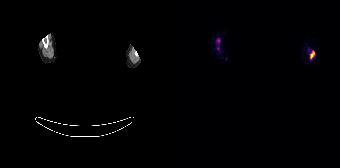
Left: CT. Right: PSMA PET, same axial level, 18F tracer. Acquired on Siemens Biograph 64-4R TruePoint. PET matrix 168×168, 4.1 mm in-plane voxel size. De-identified by setting a box covering the face to black before release.
Coordinates are pixels of the whole 340×168 image, on the PET (right) panel. PSMA-avid tumor lesion bounding boxes:
| # | x0 | y0 | x1 | y1 |
|---|---|---|---|---|
| 1 | 310 | 51 | 314 | 58 |